modality: PSMA PET/CT | tracer: 18F-PSMA | view: axial
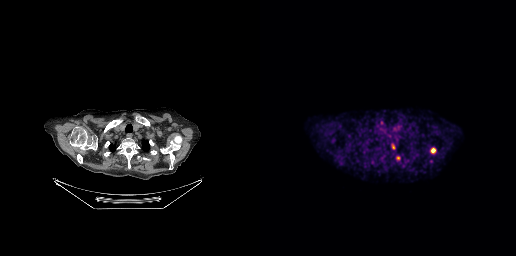
Coordinates are pixels of the whole 516×256 image, on the PET (right) panel. PSMA-avid tumor lesion bounding box (x1, y1, x2, y2): x1=431 y1=148 x2=435 y2=152. Small PSMA-avid foci (2 to 4 PET voxels across) near (center x, center y): (398, 157); (393, 147).